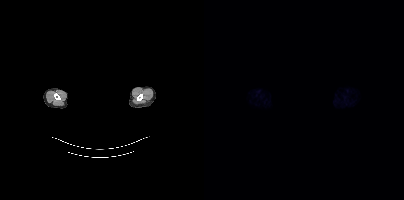
Technique: Left: CT. Right: PSMA PET, same axial level, 18F-PSMA tracer. slice 417 of 435. PET matrix 200×200, 4.1 mm in-plane voxel size.
Note: Face de-identified by blanking a block of the head.
Findings: No tumor lesions annotated on this slice.